modality: PSMA PET/CT | tracer: [18F]PSMA-1007 | view: axial
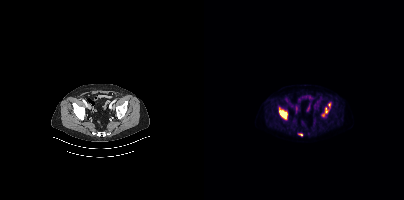
Coordinates are pixels of the whole 404×200 image, on the PET (right) panel. PSMA-avid tumor lesion bounding boxes (x0,y0,x1,y1): [279,108,287,119] [322,107,328,116] [298,133,302,135]. Small PSMA-avid focus (2 to 4 PET voxels across) near (center x, center y): (329, 105).